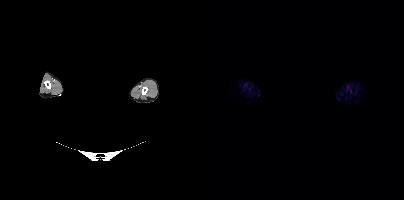
Technique: Paired axial CT (left) and PSMA PET (right), 18F-PSMA tracer. acquired on Siemens Biograph mCT Flow 20. slice position z = -751 mm.
Note: Any black rectangle over the head is a privacy mask, not anatomy.
Findings: Negative for PSMA-avid disease on this slice.